Technique: Paired axial CT (left) and PSMA PET (right), 18F tracer. PET matrix 256×256, 2.7 mm in-plane voxel size.
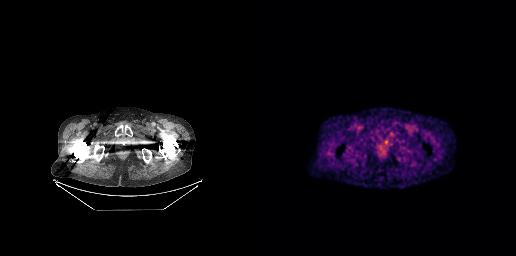
Findings: Coordinates are pixels of the whole 516×256 image, on the PET (right) panel. Small PSMA-avid focus (2 to 4 PET voxels across) near (center x, center y): (391, 134).